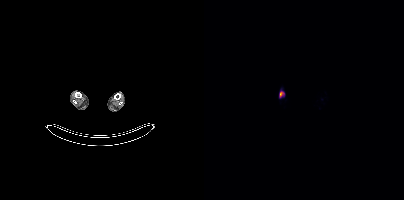
Coordinates are pixels of the whole 404×200 image, on the PET (right) panel. PSMA-avid tumor lesion bounding box (x0, y0)-(x1, y1): (280, 91)-(284, 97). Two-panel axial: CT | PSMA PET, [18F]PSMA-1007 tracer. Slice position z = -1771 mm. PET matrix 200×200, 4.1 mm in-plane voxel size.